Left: CT. Right: PSMA PET, same axial level, 18F tracer. Slice 281 of 299. PET matrix 256×256, 2.7 mm in-plane voxel size. A rectangular block over the head has been blanked out for de-identification.
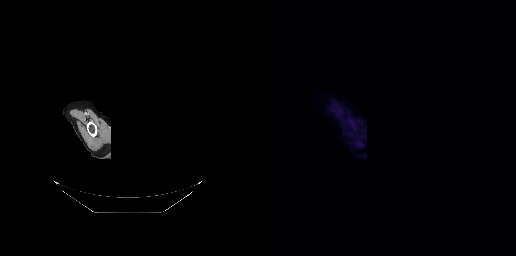
Negative for PSMA-avid disease on this slice.